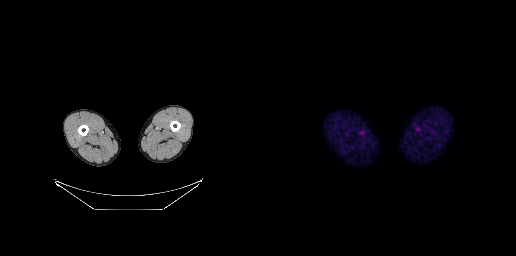
{"modality":"PSMA PET/CT","view":"axial","tracer":"18F-PSMA","image_size":[516,256],"boxes_on":"pet_panel","coord_format":"x0,y0,x1,y1","psma_avid_lesions":false}